modality: PSMA PET/CT | tracer: [18F]PSMA-1007 | view: axial
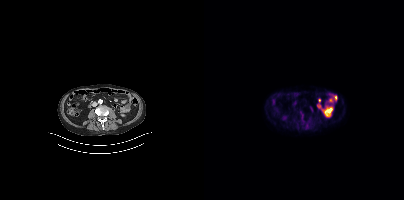
Negative for PSMA-avid disease on this slice.